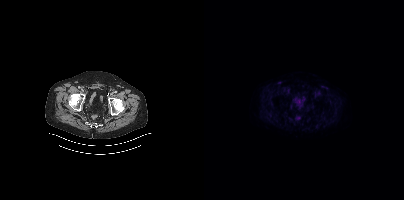
No PSMA-avid tumor lesions on this slice.